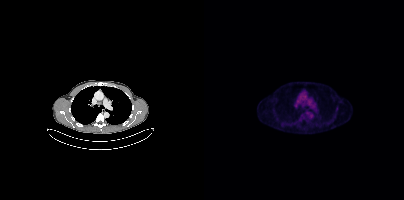
modality: PSMA PET/CT | tracer: 18F | view: axial | PET matrix: 200×200
Coordinates are pixels of the whole 404×200 image, on the PET (right) panel. Small PSMA-avid focus (2 to 4 PET voxels across) near (center x, center y): (337, 107).